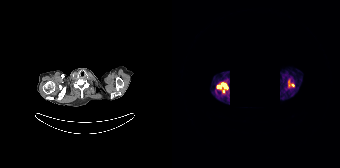
{"image_size":[340,168],"boxes_on":"pet_panel","coord_format":"x0,y0,x1,y1","lesion_bboxes":[[217,83,227,89],[288,81,289,86]],"small_foci_centers":[[292,85],[223,91]],"redaction":"region blacked out before release","modality":"PSMA PET/CT","view":"axial","tracer":"68Ga-PSMA"}